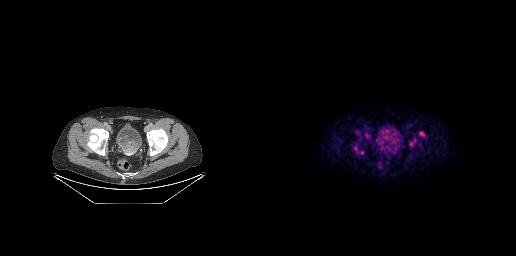
{"image_size":[516,256],"boxes_on":"pet_panel","coord_format":"x0,y0,x1,y1","lesion_bboxes":[[420,132,424,135]],"small_foci_centers":[[411,144]],"modality":"PSMA PET/CT","view":"axial","tracer":"18F-PSMA"}